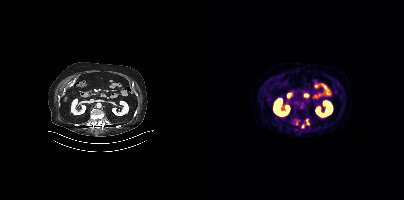
Coordinates are pixels of the whole 404×200 image, on the PET (right) panel. PSMA-avid tumor lesion bounding box (x1, y1, x2, y2): x1=296 y1=120 x2=297 y2=124. Small PSMA-avid foci (2 to 4 PET voxels across) near (center x, center y): (303, 125) | (306, 120) | (308, 123). Paired axial CT (left) and PSMA PET (right), 18F-PSMA tracer. Acquired on Siemens Biograph mCT Flow 20.